Technique: Left: CT. Right: PSMA PET, same axial level, 18F tracer. acquired on Siemens Biograph mCT Flow 20. slice position z = -881 mm.
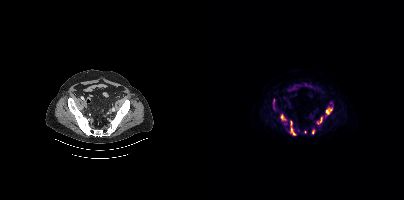
Findings: Coordinates are pixels of the whole 404×200 image, on the PET (right) panel. (showing 6 of 8 foci) PSMA-avid tumor lesion bounding boxes (x0, y0)-(x1, y1): (325, 107)-(332, 114); (290, 121)-(296, 135); (281, 114)-(285, 120); (317, 117)-(322, 124); (312, 130)-(314, 134). Small PSMA-avid focus (2 to 4 PET voxels across) near (center x, center y): (305, 132).